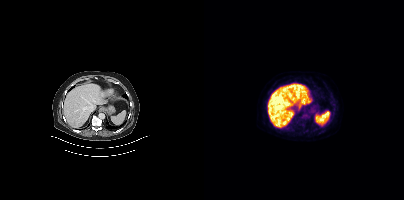
{"image_size":[404,200],"boxes_on":"pet_panel","coord_format":"x0,y0,x1,y1","psma_avid_lesions":false,"modality":"PSMA PET/CT","view":"axial","tracer":"[18F]PSMA-1007"}